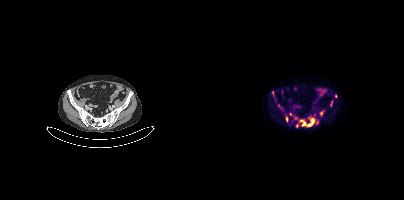
Coordinates are pixels of the whole 404×200 image, on the PET (right) panel. (showing 8 of 11 foci) PSMA-avid tumor lesion bounding boxes (x0,y0,x1,y1): [299,118,314,126]; [330,101,332,106]; [286,117,287,121]. Small PSMA-avid foci (2 to 4 PET voxels across) near (center x, center y): (321, 113); (297, 125); (272, 92); (335, 96); (290, 113).